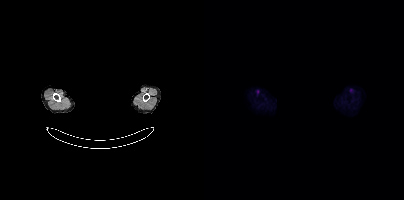
{"modality":"PSMA PET/CT","view":"axial","tracer":"18F","image_size":[404,200],"boxes_on":"pet_panel","coord_format":"x0,y0,x1,y1","psma_avid_lesions":false,"de-identification":"head region blacked out before release"}